Two-panel axial: CT | PSMA PET, 18F tracer. Acquired on Siemens Biograph mCT Flow 20.
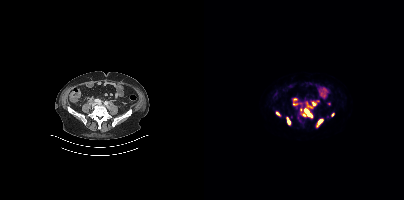
Coordinates are pixels of the whole 404×200 image, on the PET (right) panel. PSMA-avid tumor lesion bounding boxes (partial; 2 more foci not listed):
| # | x0 | y0 | x1 | y1 |
|---|---|---|---|---|
| 1 | 302 | 108 | 312 | 117 |
| 2 | 316 | 119 | 323 | 127 |
| 3 | 305 | 101 | 312 | 108 |
| 4 | 286 | 117 | 290 | 124 |
| 5 | 312 | 101 | 316 | 105 |
| 6 | 293 | 103 | 297 | 105 |
Small PSMA-avid foci (2 to 4 PET voxels across) near (center x, center y): (294, 99); (277, 113); (332, 114); (300, 109).